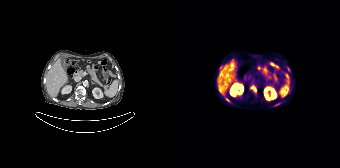
Technique: Paired axial CT (left) and PSMA PET (right), 68Ga tracer.
Findings: Coordinates are pixels of the whole 340×168 image, on the PET (right) panel. (showing 4 of 6 foci) PSMA-avid tumor lesion bounding boxes (x0,y0,x1,y1): [250,85,256,92] [287,67,289,71] [219,66,220,70]. Small PSMA-avid focus (2 to 4 PET voxels across) near (center x, center y): (227, 99).